- Paired axial CT (left) and PSMA PET (right), [18F]PSMA-1007 tracer
- acquired on GE Discovery 690
- PET matrix 256×256, 2.7 mm in-plane voxel size
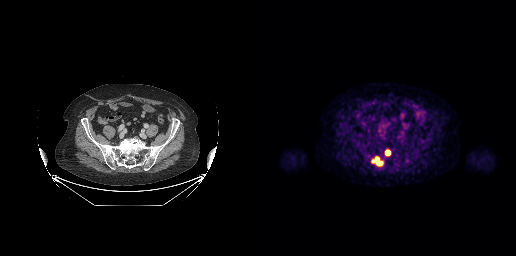
Findings: Coordinates are pixels of the whole 516×256 image, on the PET (right) panel. PSMA-avid tumor lesion bounding boxes (x1, y1, x2, y2): x1=371 y1=156 x2=383 y2=166 | x1=385 y1=149 x2=391 y2=155.